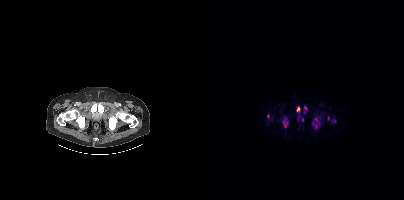
{"image_size":[404,200],"boxes_on":"pet_panel","coord_format":"x0,y0,x1,y1","partial":true,"lesion_bboxes":[[283,119,287,127],[332,119,336,123],[296,107,300,111],[267,114,269,118]],"small_foci_centers":[[302,120],[328,118],[305,107],[316,126]],"modality":"PSMA PET/CT","view":"axial","tracer":"18F"}